Two-panel axial: CT | PSMA PET, 18F tracer. PET matrix 200×200, 4.1 mm in-plane voxel size.
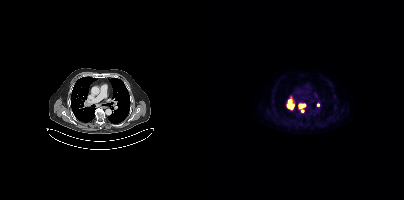
Coordinates are pixels of the whole 404×200 image, on the PET (right) panel. PSMA-avid tumor lesion bounding box (x0,y0,x1,y1): [299,104,304,108]. Small PSMA-avid focus (2 to 4 PET voxels across) near (center x, center y): (302, 110).